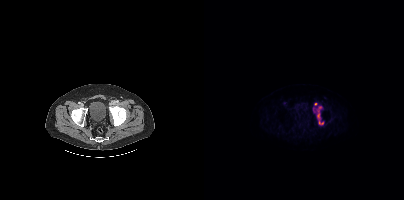
{"image_size":[404,200],"boxes_on":"pet_panel","coord_format":"x0,y0,x1,y1","lesion_bboxes":[[317,106,323,124]],"small_foci_centers":[[315,104]],"modality":"PSMA PET/CT","view":"axial","tracer":"18F"}